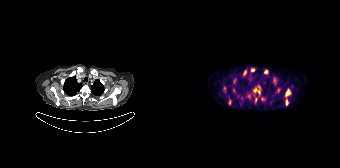
modality: PSMA PET/CT | tracer: [68Ga]Ga-PSMA-11 | view: axial
Coordinates are pixels of the whole 340×168 image, on the PET (right) panel. (showing 13 of 16 foci) PSMA-avid tumor lesion bounding boxes (x0, y0)-(x1, y1): (285, 88)-(291, 104) | (253, 88)-(260, 94) | (245, 94)-(250, 97) | (233, 78)-(236, 82) | (243, 71)-(245, 76) | (228, 100)-(230, 104). Small PSMA-avid foci (2 to 4 PET voxels across) near (center x, center y): (252, 69) | (265, 71) | (259, 87) | (224, 88) | (278, 89) | (233, 90) | (255, 99).